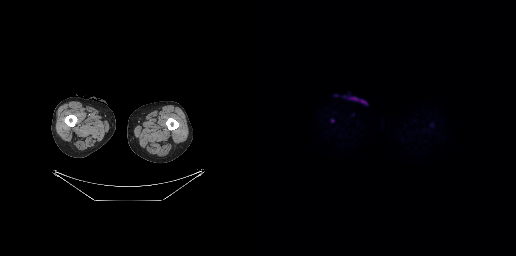
Technique: Two-panel axial: CT | PSMA PET, 18F-PSMA tracer. slice 20 of 299. PET matrix 256×256, 2.7 mm in-plane voxel size.
Findings: No PSMA-avid tumor lesions on this slice.